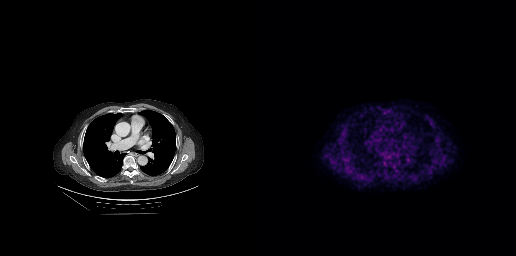
Coordinates are pixels of the whole 516×256 image, on the PET (right) panel. PSMA-avid tumor lesion bounding box (x1, y1, x2, y2): x1=343 y1=160 x2=350 y2=168. Small PSMA-avid foci (2 to 4 PET voxels across) near (center x, center y): (342, 150) / (431, 123).